Head region blanked for anonymization (face removed). Left: CT. Right: PSMA PET, same axial level, [18F]PSMA-1007 tracer. Acquired on Siemens Biograph mCT Flow 20.
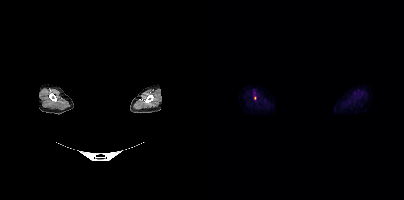
Coordinates are pixels of the whole 404×200 image, on the PET (right) panel. Small PSMA-avid focus (2 to 4 PET voxels across) near (center x, center y): (254, 98).